Technique: Paired axial CT (left) and PSMA PET (right), 68Ga tracer. PET matrix 256×256, 2.7 mm in-plane voxel size.
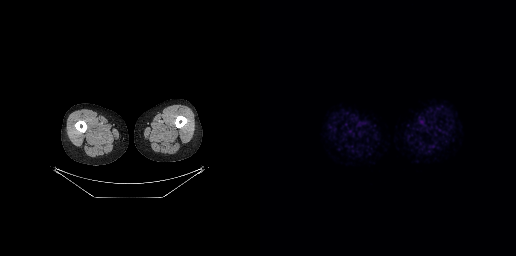
Findings: No tumor lesions annotated on this slice.